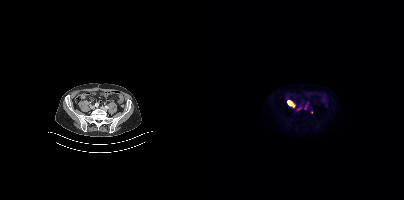
Coordinates are pixels of the whole 404×200 image, on the PET (right) panel. (showing 1 of 2 foci) PSMA-avid tumor lesion bounding box (x1, y1, x2, y2): x1=287 y1=100 x2=295 y2=107. Paired axial CT (left) and PSMA PET (right), 18F tracer.